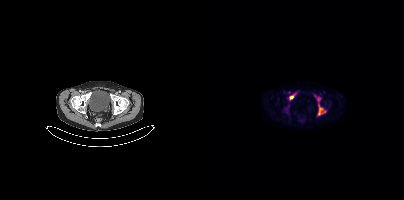
- Two-panel axial: CT | PSMA PET, [18F]PSMA-1007 tracer
Findings: Coordinates are pixels of the whole 404×200 image, on the PET (right) panel. (showing 3 of 5 foci) PSMA-avid tumor lesion bounding boxes (x0, y0)-(x1, y1): (317, 103)-(326, 115) / (289, 93)-(296, 100) / (317, 97)-(320, 101).